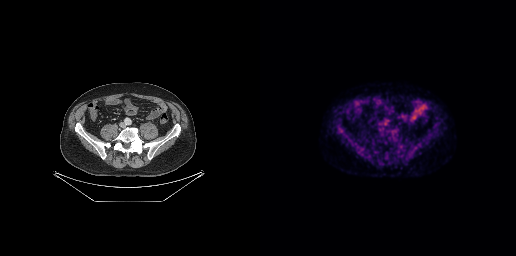
Findings: Negative for PSMA-avid disease on this slice.
Technique: Paired axial CT (left) and PSMA PET (right), 18F tracer. slice 126 of 299.